modality: PSMA PET/CT | tracer: [18F]PSMA-1007 | view: axial | PET matrix: 200×200
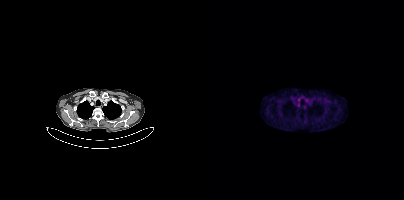
Coordinates are pixels of the whole 404×200 image, on the PET (right) panel. (showing 1 of 2 foci) Small PSMA-avid focus (2 to 4 PET voxels across) near (center x, center y): (298, 104).